Left: CT. Right: PSMA PET, same axial level, 68Ga tracer.
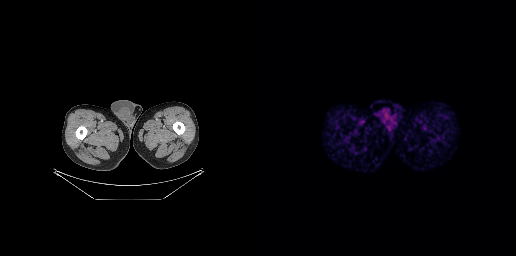
This slice has no annotated PSMA-avid lesion.